Two-panel axial: CT | PSMA PET, 18F-PSMA tracer. Acquired on GE Discovery 690.
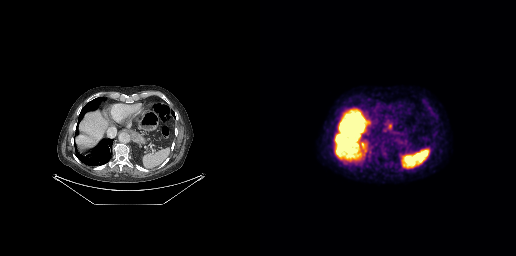
No tumor lesions annotated on this slice.